Two-panel axial: CT | PSMA PET, 18F tracer. PET matrix 200×200, 4.1 mm in-plane voxel size.
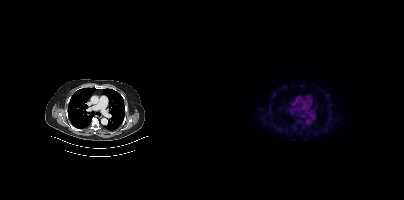
No tumor lesions annotated on this slice.